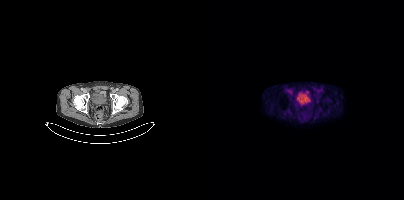
Only PSMA-avid lesion pieces thinner than 2 PET voxels on this slice (not listed). Paired axial CT (left) and PSMA PET (right), 18F tracer. Acquired on Siemens Biograph mCT Flow 20. PET matrix 200×200, 4.1 mm in-plane voxel size.